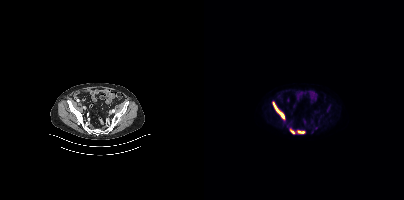
Coordinates are pixels of the whole 404×200 image, on the PET (right) panel. PSMA-avid tumor lesion bounding boxes (x0,y0,x1,y1): [273,102,284,118], [298,131,304,133], [290,130,294,133].
modality: PSMA PET/CT | tracer: [18F]PSMA-1007 | view: axial | PET matrix: 200×200